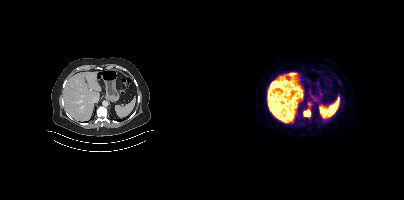
Coordinates are pixels of the whole 404×200 image, on the PET (right) panel. PSMA-avid tumor lesion bounding box (x0, y0)-(x1, y1): (303, 109)-(310, 116).